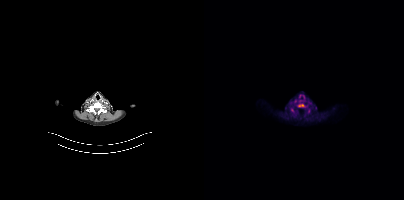
Findings: Coordinates are pixels of the whole 404×200 image, on the PET (right) panel. PSMA-avid tumor lesion bounding box (x0,y0,x1,y1): [298,104,304,106].
Technique: Two-panel axial: CT | PSMA PET, 18F-PSMA tracer. PET matrix 200×200, 4.1 mm in-plane voxel size.